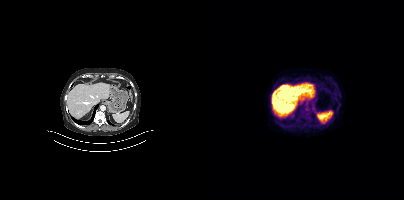
{"image_size":[404,200],"boxes_on":"pet_panel","coord_format":"x0,y0,x1,y1","psma_avid_lesions":false,"modality":"PSMA PET/CT","view":"axial","tracer":"[18F]PSMA-1007"}